- Paired axial CT (left) and PSMA PET (right), [68Ga]Ga-PSMA-11 tracer
- acquired on Siemens Biograph mCT Flow 20
- slice 163 of 409
- PET matrix 200×200, 4.1 mm in-plane voxel size
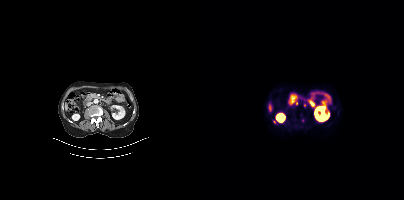
Findings: Coordinates are pixels of the whole 404×200 image, on the PET (right) panel. Small PSMA-avid foci (2 to 4 PET voxels across) near (center x, center y): (274, 122) | (303, 105).